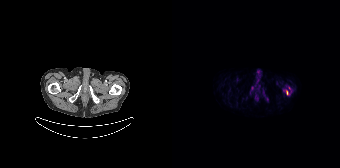
- Left: CT. Right: PSMA PET, same axial level, [18F]PSMA-1007 tracer
- PET matrix 168×168, 4.1 mm in-plane voxel size
Findings: Coordinates are pixels of the whole 340×168 image, on the PET (right) panel. (showing 2 of 3 foci) PSMA-avid tumor lesion bounding box (x0,y0,x1,y1): [286,90,288,94]. Small PSMA-avid focus (2 to 4 PET voxels across) near (center x, center y): (267, 99).